Privacy masking over the head, with the pixels inside a rectangle set to black. Paired axial CT (left) and PSMA PET (right), 18F tracer. Acquired on Siemens Biograph mCT Flow 20. Slice position z = -241 mm.
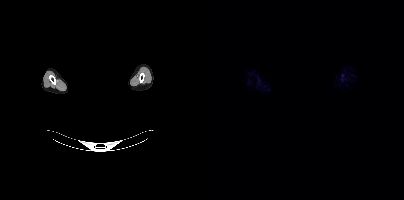
No tumor lesions annotated on this slice.